Two-panel axial: CT | PSMA PET, 18F-PSMA tracer.
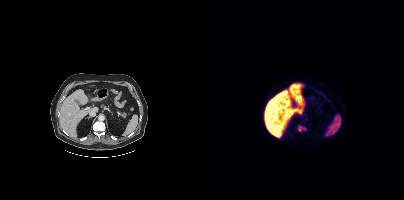
Coordinates are pixels of the whole 404×200 image, on the PET (right) panel. Small PSMA-avid focus (2 to 4 PET voxels across) near (center x, center y): (300, 128).